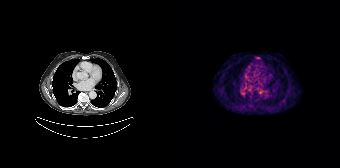
Coordinates are pixels of the whole 340×168 image, on the PET (right) panel. Small PSMA-avid focus (2 to 4 PET voxels across) near (center x, center y): (249, 89).
modality: PSMA PET/CT | tracer: [68Ga]Ga-PSMA-11 | view: axial